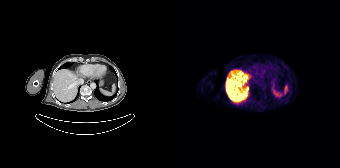
{"modality":"PSMA PET/CT","view":"axial","tracer":"68Ga","image_size":[340,168],"boxes_on":"pet_panel","coord_format":"x0,y0,x1,y1","psma_avid_lesions":false}